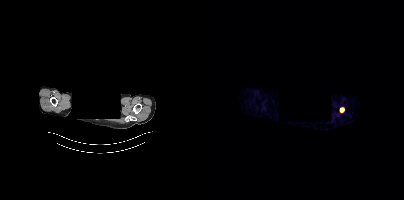
{"modality":"PSMA PET/CT","view":"axial","tracer":"68Ga-PSMA","image_size":[404,200],"boxes_on":"pet_panel","coord_format":"x0,y0,x1,y1","de-identification":"privacy mask over head","lesion_bboxes":[],"small_foci_centers":[[341,109]]}